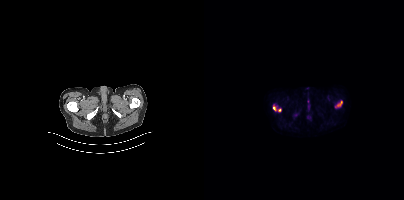
Coordinates are pixels of the whole 404×200 image, on the PET (right) panel. PSMA-avid tumor lesion bounding boxes (x0,y0,x1,y1): [273,104,281,111] [335,101,342,107].